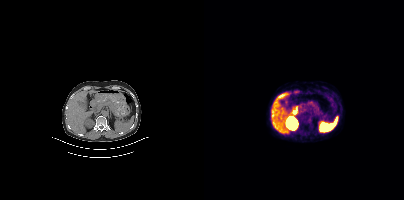
Findings: Negative for PSMA-avid disease on this slice.
Technique: Left: CT. Right: PSMA PET, same axial level, [68Ga]Ga-PSMA-11 tracer. acquired on Siemens Biograph mCT Flow 20. slice 204 of 409.